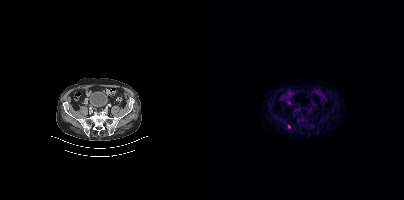
Coordinates are pixels of the whole 404×200 image, on the PET (right) panel. Small PSMA-avid focus (2 to 4 PET voxels across) near (center x, center y): (289, 126). Two-panel axial: CT | PSMA PET, [18F]PSMA-1007 tracer. Slice position z = -1436 mm.